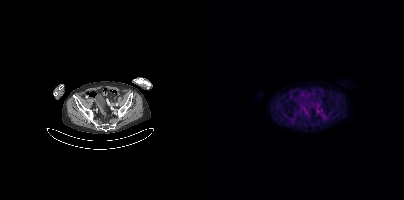
{"modality":"PSMA PET/CT","view":"axial","tracer":"18F","image_size":[404,200],"boxes_on":"pet_panel","coord_format":"x0,y0,x1,y1","partial":true,"lesion_bboxes":[],"small_foci_centers":[[318,104]]}